- Left: CT. Right: PSMA PET, same axial level, [18F]PSMA-1007 tracer
- acquired on Siemens Biograph mCT Flow 20
- PET matrix 200×200, 4.1 mm in-plane voxel size
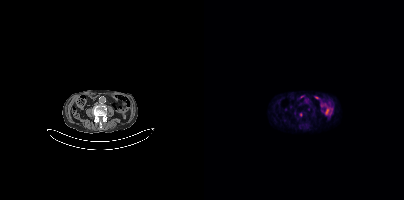
Findings: Coordinates are pixels of the whole 404×200 image, on the PET (right) panel. Small PSMA-avid foci (2 to 4 PET voxels across) near (center x, center y): (308, 109); (300, 114).